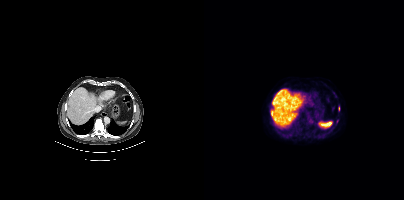
Coordinates are pixels of the whole 404×200 image, on the PET (right) panel. (showing 1 of 2 foci) Small PSMA-avid focus (2 to 4 PET voxels across) near (center x, center y): (337, 121).